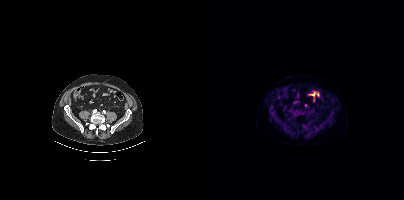
{"modality":"PSMA PET/CT","view":"axial","tracer":"[18F]PSMA-1007","image_size":[404,200],"boxes_on":"pet_panel","coord_format":"x0,y0,x1,y1","psma_avid_lesions":false}